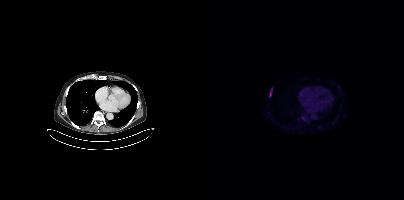
Paired axial CT (left) and PSMA PET (right), 18F tracer. Slice 272 of 431. Coordinates are pixels of the whole 404×200 image, on the PET (right) panel. PSMA-avid tumor lesion bounding box (x0, y0)-(x1, y1): (269, 88)-(272, 96).